Technique: Paired axial CT (left) and PSMA PET (right), 18F tracer. slice 372 of 454.
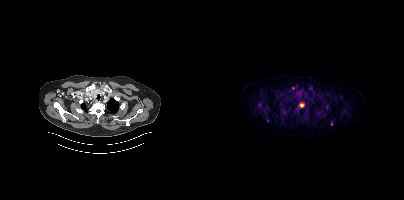
Findings: Coordinates are pixels of the whole 404×200 image, on the PET (right) panel. (showing 9 of 10 foci) PSMA-avid tumor lesion bounding boxes (x0,y0,x1,y1): [300,103,308,113], [258,101,263,108], [308,86,312,90], [325,102,329,106], [321,108,323,112]. Small PSMA-avid foci (2 to 4 PET voxels across) near (center x, center y): (344, 110), (331, 123), (285, 106), (292, 87).